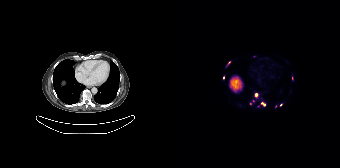
- Two-panel axial: CT | PSMA PET, 18F tracer
- slice position z = -845 mm
Findings: Coordinates are pixels of the whole 340×168 image, on the PET (right) panel. PSMA-avid tumor lesion bounding boxes (x0,y0,x1,y1): [258,101,266,106], [254,92,258,98], [226,61,231,66]. Small PSMA-avid foci (2 to 4 PET voxels across) near (center x, center y): (280, 104), (223, 77), (253, 101), (292, 77), (250, 103), (275, 106), (254, 56).